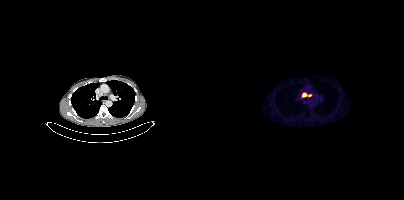
- Two-panel axial: CT | PSMA PET, 18F-PSMA tracer
- acquired on Siemens Biograph mCT Flow 20
- slice position z = 4 mm
Findings: Coordinates are pixels of the whole 404×200 image, on the PET (right) panel. PSMA-avid tumor lesion bounding box (x1, y1, x2, y2): x1=301 y1=93 x2=310 y2=97.